Two-panel axial: CT | PSMA PET, 18F tracer. PET matrix 200×200, 4.1 mm in-plane voxel size.
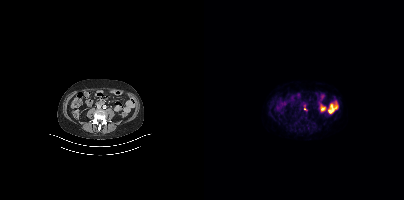
Coordinates are pixels of the whole 404×200 image, on the PET (right) panel. (showing 1 of 2 foci) Small PSMA-avid focus (2 to 4 PET voxels across) near (center x, center y): (305, 109).